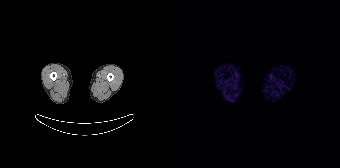
modality: PSMA PET/CT | tracer: [68Ga]Ga-PSMA-11 | view: axial | PET matrix: 168×168
Negative for PSMA-avid disease on this slice.